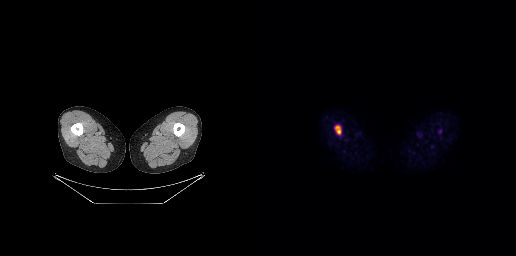
{"modality":"PSMA PET/CT","view":"axial","tracer":"18F","image_size":[516,256],"boxes_on":"pet_panel","coord_format":"x0,y0,x1,y1","lesion_bboxes":[[335,126,340,134]]}